Technique: Left: CT. Right: PSMA PET, same axial level, 18F tracer. slice 385 of 454. PET matrix 200×200, 4.1 mm in-plane voxel size.
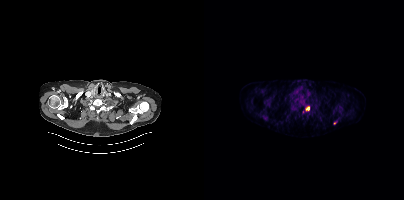
Findings: Coordinates are pixels of the whole 404×200 image, on the PET (right) panel. PSMA-avid tumor lesion bounding boxes (x0,y0,x1,y1): [290,105,297,111] [299,97,304,102] [262,115,266,120]. Small PSMA-avid foci (2 to 4 PET voxels across) near (center x, center y): (307, 108) (335, 122).